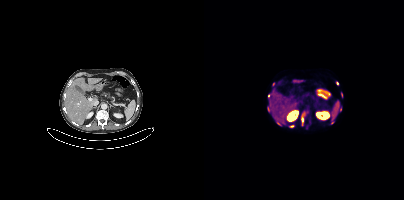
Paired axial CT (left) and PSMA PET (right), [18F]PSMA-1007 tracer. Acquired on Siemens Biograph mCT Flow 20. Slice position z = 198 mm.
Coordinates are pixels of the whole 404×200 image, on the PET (right) panel. PSMA-avid tumor lesion bounding boxes (partial; 2 more foci not listed):
| # | x0 | y0 | x1 | y1 |
|---|---|---|---|---|
| 1 | 301 | 113 | 304 | 121 |
Small PSMA-avid foci (2 to 4 PET voxels across) near (center x, center y): (332, 122); (278, 123); (291, 126); (268, 96); (337, 83); (341, 94); (268, 109).